modality: PSMA PET/CT | tracer: [18F]PSMA-1007 | view: axial | PET matrix: 200×200
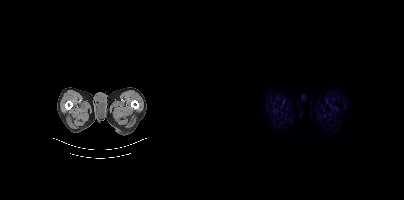
Negative for PSMA-avid disease on this slice.